Technique: Left: CT. Right: PSMA PET, same axial level, 68Ga-PSMA tracer. slice position z = -715 mm.
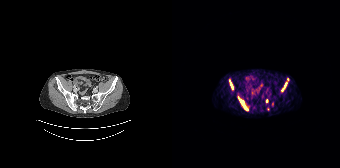
Findings: Coordinates are pixels of the whole 340×168 image, on the PET (right) panel. PSMA-avid tumor lesion bounding boxes (x0, y0)-(x1, y1): (238, 96)-(248, 110) | (281, 82)-(287, 91) | (229, 80)-(233, 89). Small PSMA-avid foci (2 to 4 PET voxels across) near (center x, center y): (267, 100) | (287, 79) | (272, 103) | (267, 109).